Technique: Two-panel axial: CT | PSMA PET, 68Ga-PSMA tracer. PET matrix 168×168, 4.1 mm in-plane voxel size.
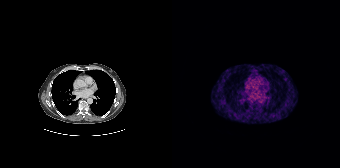
Findings: This slice has no annotated PSMA-avid lesion.